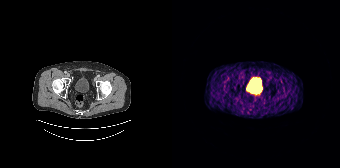
- Left: CT. Right: PSMA PET, same axial level, 68Ga tracer
- slice position z = -1522 mm
- PET matrix 168×168, 4.1 mm in-plane voxel size
Findings: Negative for PSMA-avid disease on this slice.